Paired axial CT (left) and PSMA PET (right), 18F-PSMA tracer. Acquired on Siemens Biograph mCT Flow 20. Slice position z = -1384 mm.
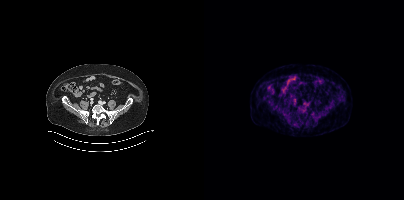
Negative for PSMA-avid disease on this slice.